Paired axial CT (left) and PSMA PET (right), 68Ga tracer. Acquired on Siemens Biograph mCT Flow 20.
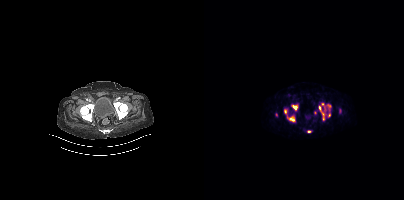
No tumor lesions annotated on this slice.